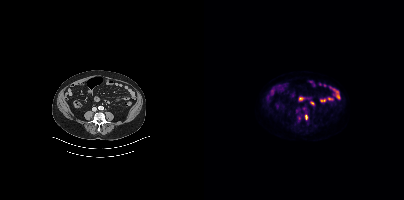
Findings: Coordinates are pixels of the whole 404×200 image, on the PET (right) panel. PSMA-avid tumor lesion bounding box (x0,y0,x1,y1): [305,115,307,119].
- Two-panel axial: CT | PSMA PET, 18F-PSMA tracer
- slice position z = -622 mm
- PET matrix 200×200, 4.1 mm in-plane voxel size